modality: PSMA PET/CT | tracer: 68Ga-PSMA | view: axial
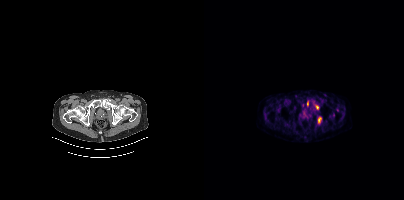
Coordinates are pixels of the whole 404×200 image, on the PET (right) panel. PSMA-avid tumor lesion bounding boxes (x1, y1, x2, y2): x1=318 y1=117 x2=321 y2=122 | x1=307 y1=100 x2=309 y2=106. Small PSMA-avid focus (2 to 4 PET voxels across) near (center x, center y): (317, 107).